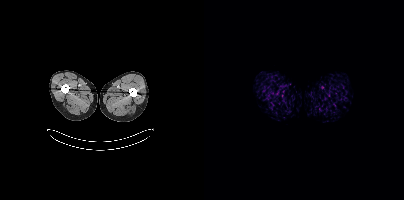
This slice has no annotated PSMA-avid lesion.